modality: PSMA PET/CT | tracer: [18F]PSMA-1007 | view: axial | deidentification: head region blanked (face removed)
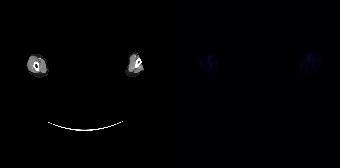
This slice has no annotated PSMA-avid lesion.